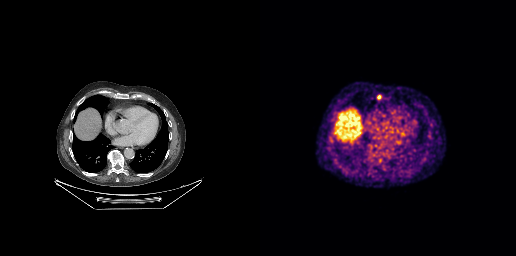
Coordinates are pixels of the whole 516×256 image, on the PET (right) panel. PSMA-avid tumor lesion bounding box (x0,y0,x1,y1): [377,95,381,99].